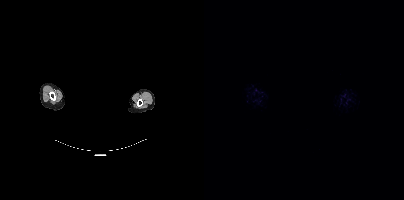
No PSMA-avid tumor lesions on this slice. Two-panel axial: CT | PSMA PET, 18F-PSMA tracer. Privacy masking over the head, with the pixels inside a rectangle set to black.